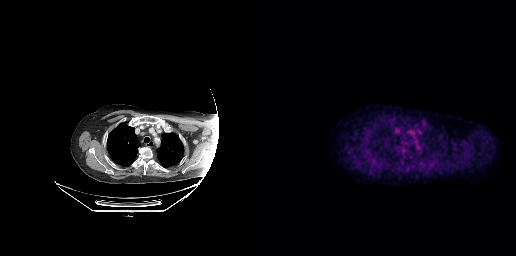
No tumor lesions annotated on this slice. Paired axial CT (left) and PSMA PET (right), 18F-PSMA tracer. PET matrix 256×256, 2.7 mm in-plane voxel size.